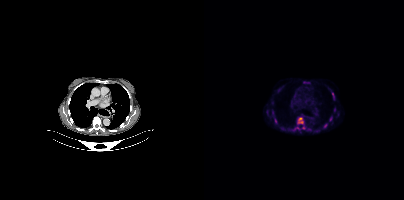
Findings: Coordinates are pixels of the whole 404×200 image, on the PET (right) panel. (showing 9 of 10 foci) PSMA-avid tumor lesion bounding boxes (x0, y0)-(x1, y1): (297, 117)-(303, 124) | (332, 92)-(334, 97) | (274, 118)-(276, 122). Small PSMA-avid foci (2 to 4 PET voxels across) near (center x, center y): (272, 111) | (325, 125) | (303, 128) | (330, 119) | (294, 129) | (297, 127).
Technique: Paired axial CT (left) and PSMA PET (right), 18F-PSMA tracer. acquired on Siemens Biograph mCT Flow 20. slice position z = 350 mm. PET matrix 200×200, 4.1 mm in-plane voxel size.